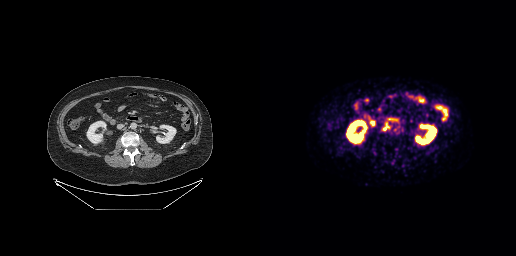
Left: CT. Right: PSMA PET, same axial level, 18F tracer. Slice position z = -472 mm.
Coordinates are pixels of the whole 516×256 image, on the PET (right) panel. PSMA-avid tumor lesion bounding boxes:
| # | x0 | y0 | x1 | y1 |
|---|---|---|---|---|
| 1 | 382 | 124 | 388 | 130 |